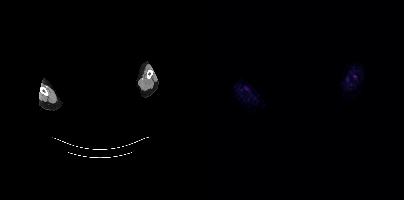
{"modality":"PSMA PET/CT","view":"axial","tracer":"18F-PSMA","image_size":[404,200],"boxes_on":"pet_panel","coord_format":"x0,y0,x1,y1","redaction":"rectangular block over head set to black","psma_avid_lesions":false}